Technique: Paired axial CT (left) and PSMA PET (right), 18F tracer. acquired on Siemens Biograph mCT Flow 20. PET matrix 200×200, 4.1 mm in-plane voxel size.
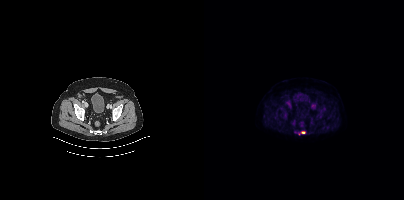
Findings: Coordinates are pixels of the whole 404×200 image, on the PET (right) panel. (showing 1 of 2 foci) PSMA-avid tumor lesion bounding box (x1, y1, x2, y2): x1=301 y1=131 x2=305 y2=133.